- Paired axial CT (left) and PSMA PET (right), [18F]PSMA-1007 tracer
- slice 239 of 452
- PET matrix 200×200, 4.1 mm in-plane voxel size
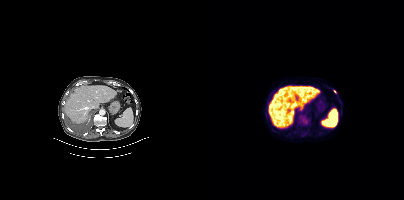
Findings: Coordinates are pixels of the whole 404×200 image, on the PET (right) panel. Small PSMA-avid foci (2 to 4 PET voxels across) near (center x, center y): (305, 121); (334, 91).